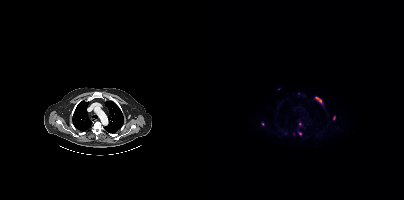
Coordinates are pixels of the whole 404×200 image, on the PET (right) panel. PSMA-avid tumor lesion bounding box (x0, y0)-(x1, y1): (315, 97)-(321, 102). Small PSMA-avid foci (2 to 4 PET voxels across) near (center x, center y): (334, 117) / (300, 133) / (300, 124) / (262, 124) / (298, 93).